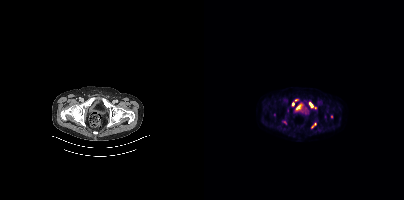
Coordinates are pixels of the whole 404×200 image, on the PET (right) panel. PSMA-avid tumor lesion bounding box (x1, y1, x2, y2): x1=309 y1=102 x2=313 y2=107. Small PSMA-avid foci (2 to 4 PET voxels across) near (center x, center y): (293, 103); (296, 100); (315, 124); (315, 107); (312, 126). Left: CT. Right: PSMA PET, same axial level, 18F-PSMA tracer. Acquired on Siemens Biograph mCT Flow 20. Slice position z = -928 mm. PET matrix 200×200, 4.1 mm in-plane voxel size.